Technique: Left: CT. Right: PSMA PET, same axial level, [18F]PSMA-1007 tracer. acquired on Siemens Biograph mCT Flow 20. slice position z = -1478 mm.
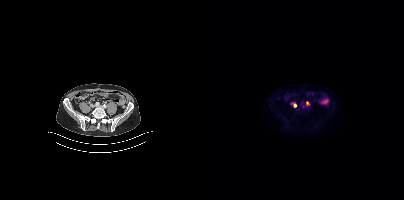
Findings: Coordinates are pixels of the whole 404×200 image, on the PET (right) panel. PSMA-avid tumor lesion bounding box (x0,y0,x1,y1): [293,103,296,107]. Small PSMA-avid focus (2 to 4 PET voxels across) near (center x, center y): (307, 103).